Technique: Left: CT. Right: PSMA PET, same axial level, 18F tracer. acquired on Siemens Biograph mCT Flow 20. PET matrix 200×200, 4.1 mm in-plane voxel size.
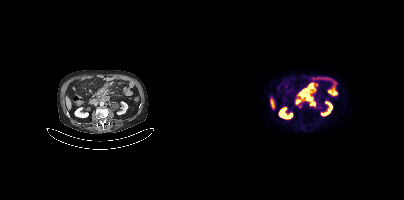
Findings: Coordinates are pixels of the whole 404×200 image, on the PET (right) panel. (showing 2 of 3 foci) PSMA-avid tumor lesion bounding box (x0,y0,x1,y1): [302,83,312,94]. Small PSMA-avid focus (2 to 4 PET voxels across) near (center x, center y): (300, 106).